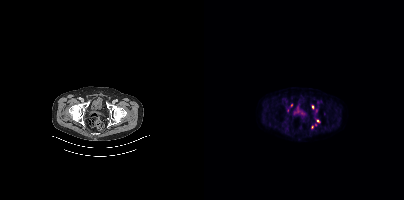
Coordinates are pixels of the whole 404×200 image, on the PET (right) panel. (showing 2 of 4 foci) Small PSMA-avid foci (2 to 4 PET voxels across) near (center x, center y): (312, 106) | (317, 120).
modality: PSMA PET/CT | tracer: [18F]PSMA-1007 | view: axial | PET matrix: 200×200